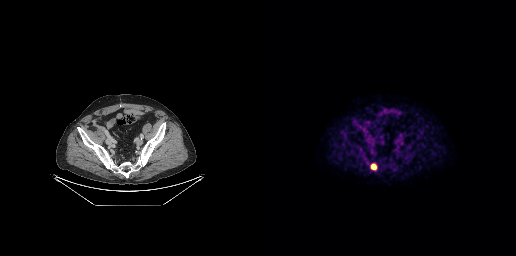
Paired axial CT (left) and PSMA PET (right), 18F-PSMA tracer. PET matrix 256×256, 2.7 mm in-plane voxel size. Coordinates are pixels of the whole 516×256 image, on the PET (right) panel. (showing 1 of 2 foci) PSMA-avid tumor lesion bounding box (x1, y1, x2, y2): x1=371 y1=164 x2=376 y2=169.